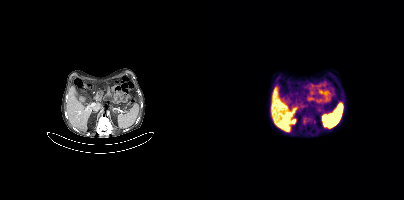
{"modality":"PSMA PET/CT","view":"axial","tracer":"[18F]PSMA-1007","image_size":[404,200],"boxes_on":"pet_panel","coord_format":"x0,y0,x1,y1","lesion_bboxes":[[302,116,315,124]]}